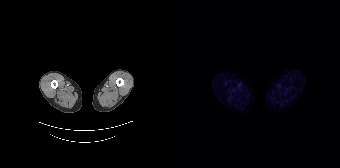
Findings: This slice has no annotated PSMA-avid lesion.
Technique: Two-panel axial: CT | PSMA PET, [68Ga]Ga-PSMA-11 tracer. slice 9 of 195. PET matrix 168×168, 4.1 mm in-plane voxel size.